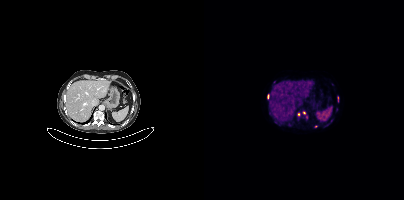
{"modality":"PSMA PET/CT","view":"axial","tracer":"68Ga","image_size":[404,200],"boxes_on":"pet_panel","coord_format":"x0,y0,x1,y1","partial":true,"lesion_bboxes":[[303,112,308,119],[337,96,338,102],[267,94,268,98]],"small_foci_centers":[[316,126],[298,114],[274,81]]}